Technique: Left: CT. Right: PSMA PET, same axial level, [18F]PSMA-1007 tracer.
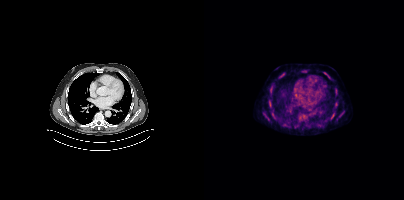
Findings: Coordinates are pixels of the whole 404×200 image, on the PET (right) panel. (showing 8 of 9 foci) PSMA-avid tumor lesion bounding boxes (x0,y0,x1,y1): [280,72,285,77] [264,114,269,120] [331,114,334,118] [302,70,306,72] [324,72,328,75] [269,102,270,106]. Small PSMA-avid foci (2 to 4 PET voxels across) near (center x, center y): (336, 89) (270, 87).